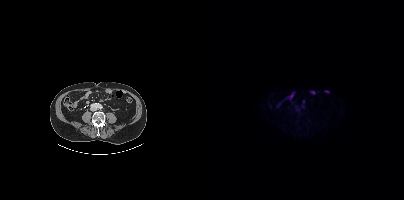
No PSMA-avid tumor lesions on this slice.
modality: PSMA PET/CT | tracer: [18F]PSMA-1007 | view: axial